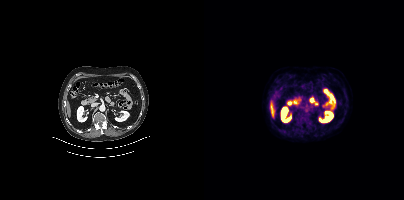
No tumor lesions annotated on this slice.